Any black rectangle over the head is a privacy mask, not anatomy.
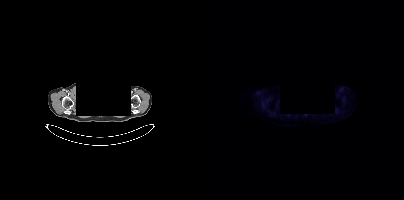
No PSMA-avid tumor lesions on this slice.